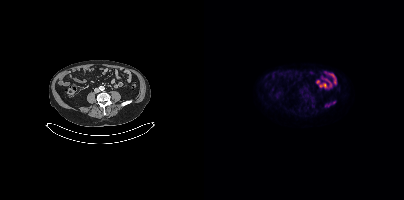
{"modality":"PSMA PET/CT","view":"axial","tracer":"[18F]PSMA-1007","image_size":[404,200],"boxes_on":"pet_panel","coord_format":"x0,y0,x1,y1","lesion_bboxes":[],"small_foci_centers":[[328,105],[333,102]]}